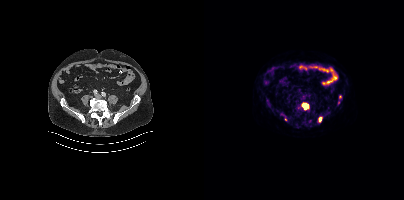
Coordinates are pixels of the whole 404×200 image, on the PET (right) panel. PSMA-avid tumor lesion bounding boxes (x0, y0)-(x1, y1): (303, 103)-(308, 109); (319, 117)-(321, 121). Small PSMA-avid focus (2 to 4 PET voxels across) near (center x, center y): (285, 119).
modality: PSMA PET/CT | tracer: 18F | view: axial | PET matrix: 200×200